Two-panel axial: CT | PSMA PET, [18F]PSMA-1007 tracer. Acquired on Siemens Biograph mCT Flow 20. Slice position z = -1110 mm. PET matrix 200×200, 4.1 mm in-plane voxel size.
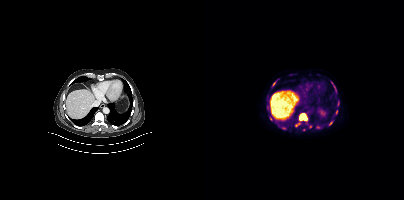
Coordinates are pixels of the whole 404×200 image, on the PET (right) panel. (showing 6 of 9 foci) PSMA-avid tumor lesion bounding boxes (x0, y0)-(x1, y1): (299, 113)-(307, 120); (272, 82)-(275, 86); (336, 110)-(337, 114). Small PSMA-avid foci (2 to 4 PET voxels across) near (center x, center y): (283, 128); (270, 119); (330, 123).